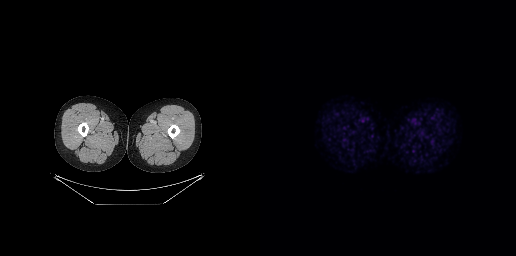
{"image_size":[516,256],"boxes_on":"pet_panel","coord_format":"x0,y0,x1,y1","psma_avid_lesions":false,"modality":"PSMA PET/CT","view":"axial","tracer":"[68Ga]Ga-PSMA-11"}